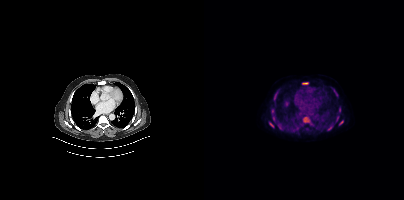
Two-panel axial: CT | PSMA PET, [18F]PSMA-1007 tracer. PET matrix 200×200, 4.1 mm in-plane voxel size. Coordinates are pixels of the whole 404×200 image, on the PET (right) panel. (showing 13 of 15 foci) PSMA-avid tumor lesion bounding boxes (x1, y1, x2, y2): x1=303 y1=117 x2=309 y2=122 / x1=272 y1=115 x2=275 y2=120 / x1=327 y1=125 x2=332 y2=130 / x1=339 y1=120 x2=343 y2=125 / x1=269 y1=122 x2=273 y2=127 / x1=302 y1=82 x2=308 y2=84 / x1=331 y1=87 x2=335 y2=91 / x1=278 y1=123 x2=280 y2=127 / x1=336 y1=116 x2=338 y2=121 / x1=274 y1=96 x2=276 y2=100. Small PSMA-avid foci (2 to 4 PET voxels across) near (center x, center y): (272, 110) / (277, 91) / (339, 108).